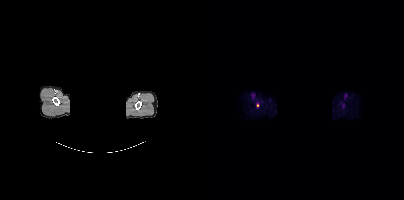
Paired axial CT (left) and PSMA PET (right), [18F]PSMA-1007 tracer. Any black rectangle over the head is a privacy mask, not anatomy. Coordinates are pixels of the whole 404×200 image, on the PET (right) panel. Small PSMA-avid focus (2 to 4 PET voxels across) near (center x, center y): (257, 105).